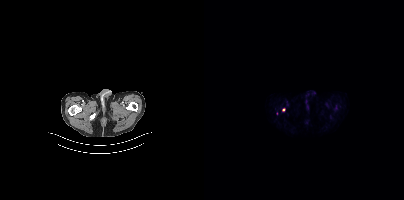
Coordinates are pixels of the whole 404×200 image, on the PET (right) panel. Small PSMA-avid focus (2 to 4 PET voxels across) near (center x, center y): (283, 109). Left: CT. Right: PSMA PET, same axial level, 18F-PSMA tracer. Acquired on Siemens Biograph mCT Flow 20. PET matrix 200×200, 4.1 mm in-plane voxel size.